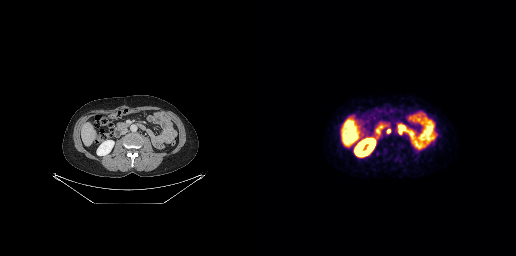
modality: PSMA PET/CT | tracer: 18F-PSMA | view: axial | PET matrix: 256×256
Coordinates are pixels of the whole 516×256 image, on the PET (right) panel. PSMA-avid tumor lesion bounding boxes (x1, y1, x2, y2): x1=398 y1=128 x2=402 y2=134 | x1=387 y1=129 x2=390 y2=133.